- Paired axial CT (left) and PSMA PET (right), [18F]PSMA-1007 tracer
- acquired on GE Discovery 690
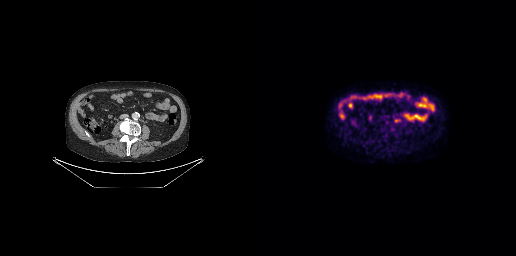
Findings: No PSMA-avid tumor lesions on this slice.